Two-panel axial: CT | PSMA PET, 18F-PSMA tracer. Slice position z = -738 mm.
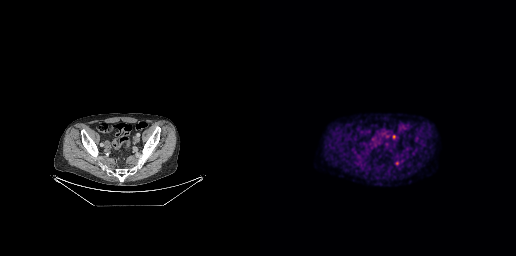
Coordinates are pixels of the whole 516×256 image, on the PET (right) panel. PSMA-avid tumor lesion bounding box (x1, y1, x2, y2): x1=392 y1=135 x2=395 y2=139. Small PSMA-avid focus (2 to 4 PET voxels across) near (center x, center y): (397, 163).